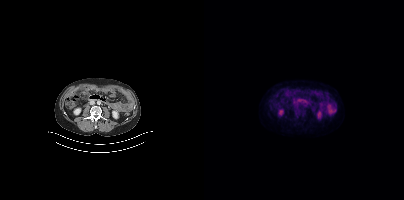
{"modality":"PSMA PET/CT","view":"axial","tracer":"18F-PSMA","image_size":[404,200],"boxes_on":"pet_panel","coord_format":"x0,y0,x1,y1","psma_avid_lesions":false}